Two-panel axial: CT | PSMA PET, 18F-PSMA tracer. PET matrix 256×256, 2.7 mm in-plane voxel size.
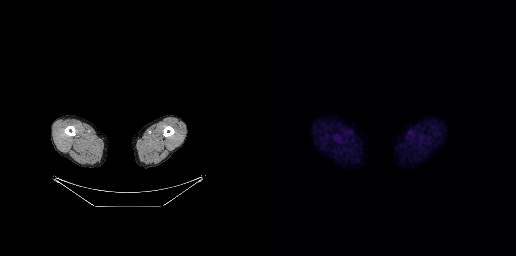
No tumor lesions annotated on this slice.